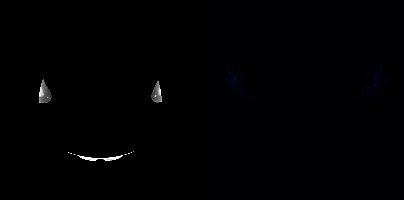
Negative for PSMA-avid disease on this slice. Two-panel axial: CT | PSMA PET, 18F tracer. Facial anatomy redacted by setting a rectangular region of the head to black.